Technique: Left: CT. Right: PSMA PET, same axial level, 68Ga tracer. PET matrix 168×168, 4.1 mm in-plane voxel size.
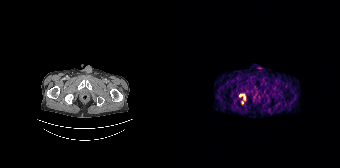
Findings: Coordinates are pixels of the whole 340×168 image, on the PET (right) panel. PSMA-avid tumor lesion bounding box (x1, y1, x2, y2): x1=239 y1=94 x2=245 y2=99. Small PSMA-avid focus (2 to 4 PET voxels across) near (center x, center y): (242, 102).